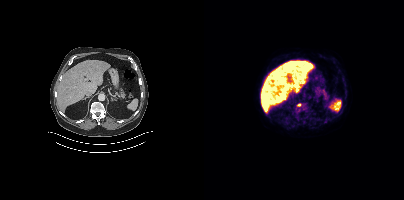
Two-panel axial: CT | PSMA PET, [18F]PSMA-1007 tracer. Coordinates are pixels of the whole 404×200 image, on the PET (right) panel. Small PSMA-avid focus (2 to 4 PET voxels across) near (center x, center y): (298, 105).